Paired axial CT (left) and PSMA PET (right), 18F-PSMA tracer.
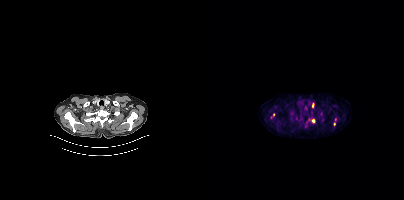
Coordinates are pixels of the whole 404×200 image, on the PET (right) panel. (showing 4 of 5 foci) PSMA-avid tumor lesion bounding boxes (x0, y0)-(x1, y1): (311, 119)-(315, 122) / (312, 103)-(314, 107). Small PSMA-avid foci (2 to 4 PET voxels across) near (center x, center y): (334, 124) / (273, 114).